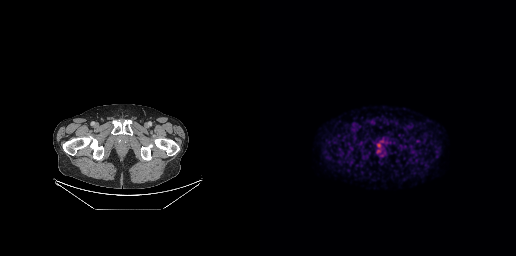
Coordinates are pixels of the whole 516×256 image, on the PET (right) panel. Small PSMA-avid focus (2 to 4 PET voxels across) near (center x, center y): (378, 145).